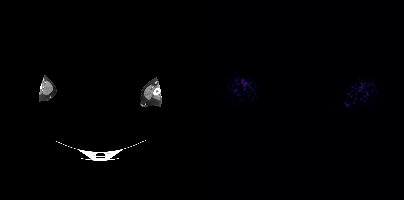
deidentification: rectangular block over head set to black | modality: PSMA PET/CT | tracer: 18F-PSMA | view: axial | PET matrix: 200×200
No PSMA-avid tumor lesions on this slice.